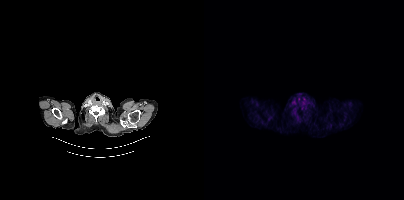
Paired axial CT (left) and PSMA PET (right), [18F]PSMA-1007 tracer. Acquired on Siemens Biograph mCT Flow 20. Slice 354 of 427. Negative for PSMA-avid disease on this slice.